Left: CT. Right: PSMA PET, same axial level, [18F]PSMA-1007 tracer. Slice 29 of 433.
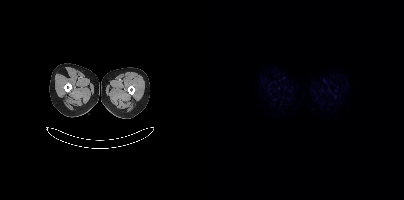
No tumor lesions annotated on this slice.